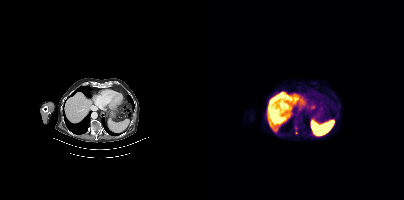
{"modality":"PSMA PET/CT","view":"axial","tracer":"18F","image_size":[404,200],"boxes_on":"pet_panel","coord_format":"x0,y0,x1,y1","partial":true,"lesion_bboxes":[],"small_foci_centers":[[296,132]]}